Two-panel axial: CT | PSMA PET, 18F tracer. Acquired on Siemens Biograph mCT Flow 20. Slice position z = -608 mm. PET matrix 200×200, 4.1 mm in-plane voxel size.
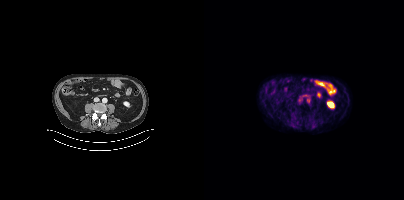
No tumor lesions annotated on this slice.